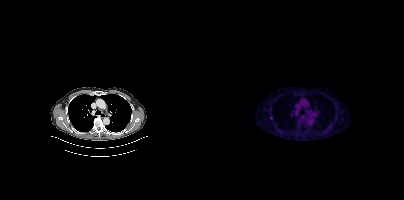
Coordinates are pixels of the whole 404×200 image, on the PET (right) panel. Small PSMA-avid focus (2 to 4 PET voxels across) near (center x, center y): (271, 117).